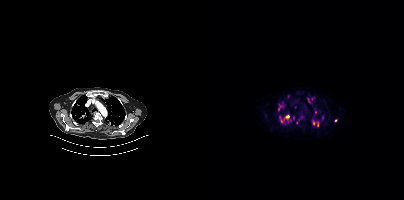
Coordinates are pixels of the whole 404×200 image, on the PET (right) panel. (showing 10 of 12 foci) PSMA-avid tumor lesion bounding boxes (x0, y0)-(x1, y1): (312, 120)-(319, 127) / (279, 115)-(289, 122) / (299, 117)-(303, 120) / (278, 104)-(282, 110) / (308, 98)-(310, 102). Small PSMA-avid foci (2 to 4 PET voxels across) near (center x, center y): (288, 96) / (315, 112) / (322, 119) / (335, 120) / (293, 117).